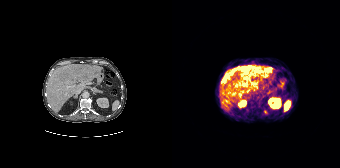
Left: CT. Right: PSMA PET, same axial level, [68Ga]Ga-PSMA-11 tracer. PET matrix 168×168, 4.1 mm in-plane voxel size.
Coordinates are pixels of the whole 340×168 image, on the PET (right) panel. PSMA-avid tumor lesion bounding boxes (partial; 4 more foci not listed):
| # | x0 | y0 | x1 | y1 |
|---|---|---|---|---|
| 1 | 230 | 65 | 261 | 79 |
| 2 | 222 | 75 | 229 | 83 |
| 3 | 265 | 67 | 271 | 73 |
| 4 | 230 | 91 | 241 | 95 |
| 5 | 242 | 81 | 248 | 86 |
| 6 | 234 | 84 | 240 | 87 |
Small PSMA-avid foci (2 to 4 PET voxels across) near (center x, center y): (254, 82); (244, 90); (225, 100); (266, 76).